Left: CT. Right: PSMA PET, same axial level, [18F]PSMA-1007 tracer. Acquired on Siemens Biograph mCT Flow 20. Slice 216 of 403.
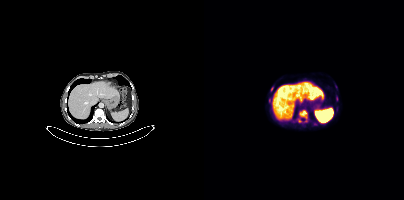
Coordinates are pixels of the whole 404×200 image, on the PET (right) panel. PSMA-avid tumor lesion bounding boxes (partial; 2 more foci not listed):
| # | x0 | y0 | x1 | y1 |
|---|---|---|---|---|
| 1 | 299 | 110 | 307 | 118 |
Small PSMA-avid foci (2 to 4 PET voxels across) near (center x, center y): (272, 88); (299, 120).